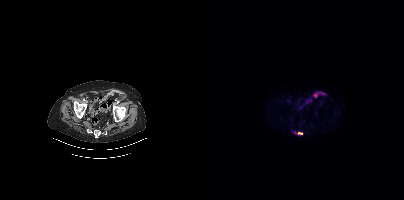
Coordinates are pixels of the whole 404×200 image, on the PET (right) panel. PSMA-avid tumor lesion bounding box (x0,y0,x1,y1): [294,131,303,135].